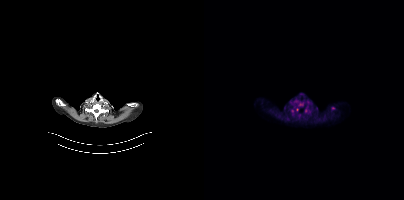
Technique: Two-panel axial: CT | PSMA PET, 18F-PSMA tracer. slice 354 of 421.
Findings: Only PSMA-avid lesion pieces thinner than 2 PET voxels on this slice (not listed).